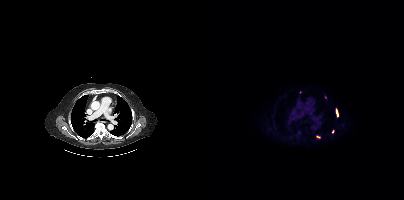
Coordinates are pixels of the whole 404×200 image, on the PET (right) panel. (showing 2 of 4 foci) PSMA-avid tumor lesion bounding boxes (x1, y1, x2, y2): x1=336 y1=109 x2=338 y2=116 / x1=316 y1=135 x2=320 y2=138.
modality: PSMA PET/CT | tracer: [18F]PSMA-1007 | view: axial